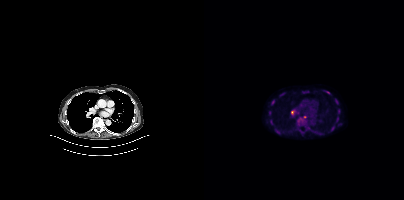
Coordinates are pixels of the whole 404×200 image, on the PET (right) panel. PSMA-avid tumor lesion bounding boxes (x1, y1, x2, y2): x1=335 y1=99 x2=338 y2=104 / x1=291 y1=110 x2=293 y2=114 / x1=338 y1=109 x2=340 y2=113. Small PSMA-avid foci (2 to 4 PET voxels across) near (center x, center y): (337, 118) / (328, 92) / (272, 103) / (271, 121) / (269, 112).
modality: PSMA PET/CT | tracer: 18F | view: axial